modality: PSMA PET/CT | tracer: 18F | view: axial | PET matrix: 256×256
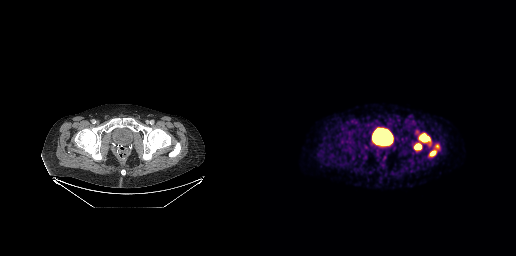
Coordinates are pixels of the whole 516×256 image, on the PET (right) panel. PSMA-avid tumor lesion bounding boxes (x0,y0,x1,y1): [419,133,430,142]; [414,143,421,150]; [429,150,436,156]. Small PSMA-avid focus (2 to 4 PET voxels across) near (center x, center y): (437, 146).